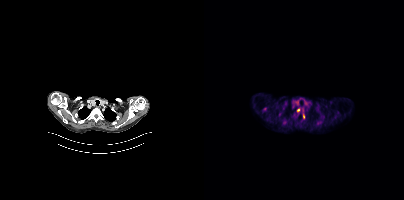
{"modality":"PSMA PET/CT","view":"axial","tracer":"18F-PSMA","image_size":[404,200],"boxes_on":"pet_panel","coord_format":"x0,y0,x1,y1","partial":true,"lesion_bboxes":[],"small_foci_centers":[[298,110],[303,116]]}